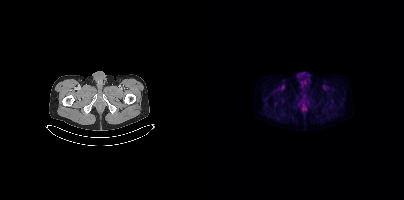
Negative for PSMA-avid disease on this slice.